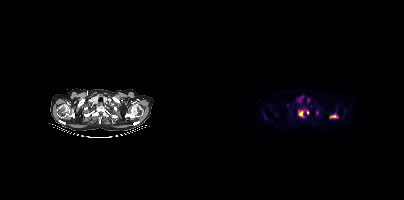
modality: PSMA PET/CT | tracer: [18F]PSMA-1007 | view: axial
Coordinates are pixels of the whole 404×200 image, on the PET (right) panel. (showing 3 of 4 foci) PSMA-avid tumor lesion bounding boxes (x0, y0)-(x1, y1): (299, 110)-(302, 115) | (330, 115)-(337, 117). Small PSMA-avid focus (2 to 4 PET voxels across) near (center x, center y): (307, 113).